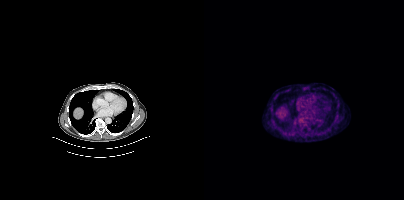
Coordinates are pixels of the whole 404×200 image, on the PET (right) panel. PSMA-avid tumor lesion bounding box (x1, y1, x2, y2): x1=299 y1=117 x2=305 y2=124.